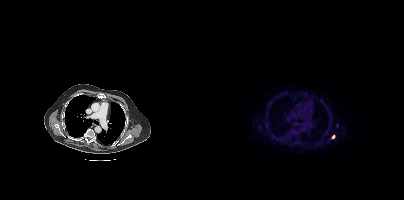
modality: PSMA PET/CT | tracer: 18F-PSMA | view: axial
Coordinates are pixels of the whole 404×200 image, on the PET (right) panel. Small PSMA-avid focus (2 to 4 PET voxels across) near (center x, center y): (333, 136).